redaction: face masked with black rectangle | modality: PSMA PET/CT | tracer: 18F-PSMA | view: axial
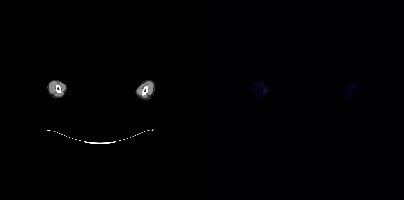
No tumor lesions annotated on this slice.